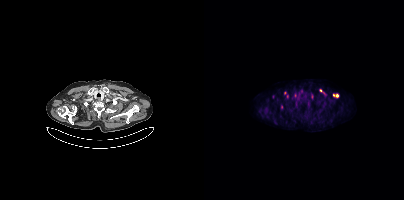
Paired axial CT (left) and PSMA PET (right), 18F-PSMA tracer. Slice 316 of 381. PET matrix 200×200, 4.1 mm in-plane voxel size.
Coordinates are pixels of the whole 404×200 image, on the PET (right) panel. PSMA-avid tumor lesion bounding boxes (partial; 5 more foci not listed):
| # | x0 | y0 | x1 | y1 |
|---|---|---|---|---|
| 1 | 333 | 94 | 338 | 97 |
Small PSMA-avid foci (2 to 4 PET voxels across) near (center x, center y): (298, 98); (320, 90); (284, 92).